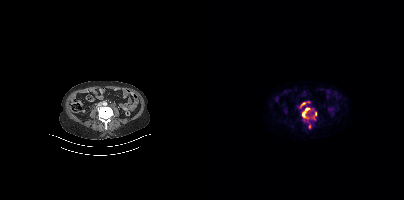
Paired axial CT (left) and PSMA PET (right), [68Ga]Ga-PSMA-11 tracer. Acquired on Siemens Biograph mCT Flow 20. PET matrix 200×200, 4.1 mm in-plane voxel size.
Coordinates are pixels of the whole 404×200 image, on the PET (right) panel. PSMA-avid tumor lesion bounding boxes (partial; 1 more focus not listed):
| # | x0 | y0 | x1 | y1 |
|---|---|---|---|---|
| 1 | 302 | 107 | 311 | 120 |
| 2 | 313 | 112 | 316 | 120 |
| 3 | 308 | 119 | 311 | 123 |
Small PSMA-avid foci (2 to 4 PET voxels across) near (center x, center y): (309, 126); (300, 106).